Left: CT. Right: PSMA PET, same axial level, [68Ga]Ga-PSMA-11 tracer. PET matrix 200×200, 4.1 mm in-plane voxel size.
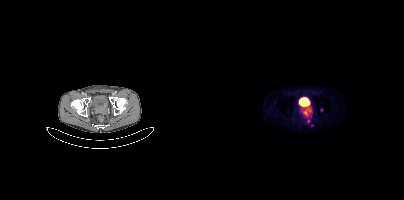
Coordinates are pixels of the whole 404×200 image, on the PET (right) panel. PSMA-avid tumor lesion bounding box (x0, y0)-(x1, y1): (301, 107)-(311, 116). Small PSMA-avid foci (2 to 4 PET voxels across) near (center x, center y): (308, 121) / (321, 109).